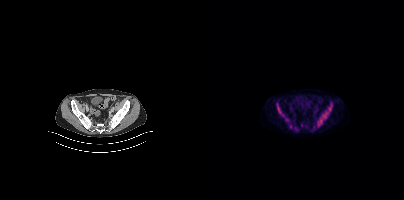
Coordinates are pixels of the whole 404×200 image, on the PET (right) panel. PSMA-avid tumor lesion bounding boxes (x0, y0)-(x1, y1): (318, 111)-(328, 126) / (277, 109)-(284, 116) / (329, 105)-(332, 110) / (285, 118)-(289, 120). Small PSMA-avid focus (2 to 4 PET voxels across) near (center x, center y): (290, 126).